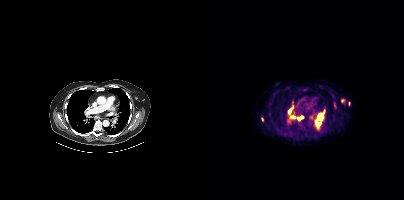
Coordinates are pixels of the whole 404×200 image, on the PET (right) panel. PSMA-avid tumor lesion bounding boxes (x0, y0)-(x1, y1): (316, 109)-(325, 121) | (288, 101)-(295, 118) | (315, 121)-(320, 128) | (298, 116)-(303, 120). Small PSMA-avid foci (2 to 4 PET voxels across) near (center x, center y): (342, 100) | (311, 117) | (334, 106) | (262, 119) | (349, 103). Two-panel axial: CT | PSMA PET, 18F tracer. PET matrix 200×200, 4.1 mm in-plane voxel size.